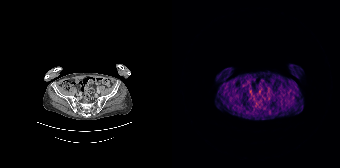
{"modality":"PSMA PET/CT","view":"axial","tracer":"68Ga-PSMA","image_size":[340,168],"boxes_on":"pet_panel","coord_format":"x0,y0,x1,y1","psma_avid_lesions":false}